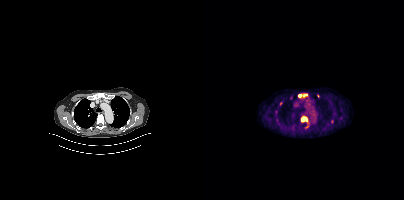
{"image_size":[404,200],"boxes_on":"pet_panel","coord_format":"x0,y0,x1,y1","lesion_bboxes":[[301,116,307,121],[298,94,307,97]],"small_foci_centers":[[332,121],[318,96]],"modality":"PSMA PET/CT","view":"axial","tracer":"18F-PSMA"}